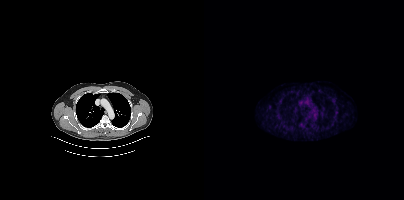
No tumor lesions annotated on this slice.